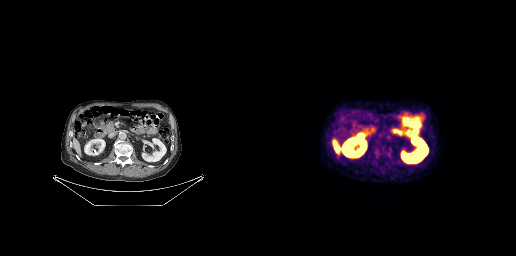
{"modality":"PSMA PET/CT","view":"axial","tracer":"[18F]PSMA-1007","image_size":[516,256],"boxes_on":"pet_panel","coord_format":"x0,y0,x1,y1","psma_avid_lesions":false}